modality: PSMA PET/CT | tracer: [18F]PSMA-1007 | view: axial | PET matrix: 200×200
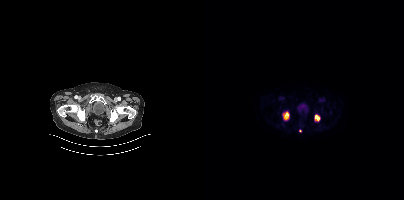
Coordinates are pixels of the whole 404×200 image, on the PET (right) panel. PSMA-avid tumor lesion bounding boxes (x1, y1, x2, y2): x1=284 y1=112 x2=288 y2=119 | x1=315 y1=115 x2=319 y2=120. Small PSMA-avid focus (2 to 4 PET voxels across) near (center x, center y): (300, 130).